Left: CT. Right: PSMA PET, same axial level, 18F-PSMA tracer. Acquired on Siemens Biograph mCT Flow 20. Slice 95 of 435. PET matrix 200×200, 4.1 mm in-plane voxel size.
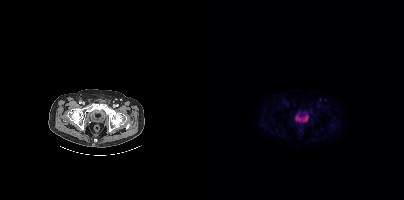
Only PSMA-avid lesion pieces thinner than 2 PET voxels on this slice (not listed).